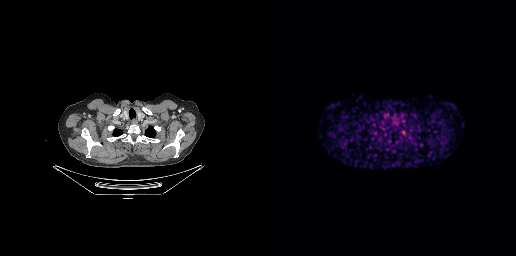
Technique: Two-panel axial: CT | PSMA PET, 68Ga-PSMA tracer. acquired on GE Discovery 690.
Findings: Negative for PSMA-avid disease on this slice.